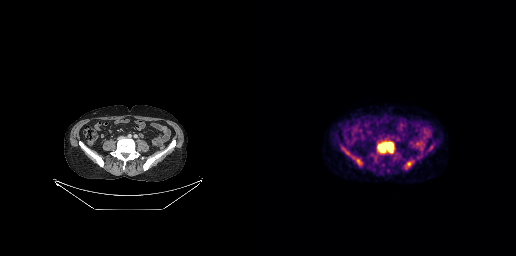
{"modality":"PSMA PET/CT","view":"axial","tracer":"18F-PSMA","image_size":[516,256],"boxes_on":"pet_panel","coord_format":"x0,y0,x1,y1","lesion_bboxes":[[378,142,394,152],[405,161,413,168],[357,159,361,164]]}